Paired axial CT (left) and PSMA PET (right), 18F-PSMA tracer. Slice position z = -676 mm. PET matrix 256×256, 2.7 mm in-plane voxel size.
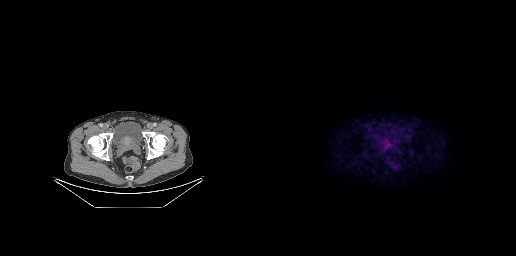
Coordinates are pixels of the whole 516×256 image, on the PET (right) panel. PSMA-avid tumor lesion bounding box (x0, y0)-(x1, y1): (381, 139)-(391, 149).